Paired axial CT (left) and PSMA PET (right), 18F tracer. Acquired on Siemens Biograph mCT Flow 20. Slice 162 of 415. PET matrix 200×200, 4.1 mm in-plane voxel size.
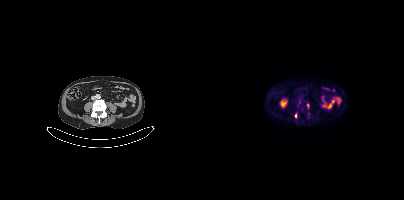
Coordinates are pixels of the whole 404×200 image, on the PET (right) panel. PSMA-avid tumor lesion bounding box (x0, y0)-(x1, y1): (295, 113)-(296, 117). Small PSMA-avid focus (2 to 4 PET voxels across) near (center x, center y): (307, 105).